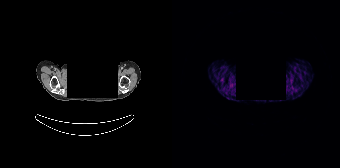
{"image_size":[340,168],"boxes_on":"pet_panel","coord_format":"x0,y0,x1,y1","psma_avid_lesions":false,"de-identification":"privacy mask over head","modality":"PSMA PET/CT","view":"axial","tracer":"68Ga"}